- Paired axial CT (left) and PSMA PET (right), [68Ga]Ga-PSMA-11 tracer
- PET matrix 256×256, 2.7 mm in-plane voxel size
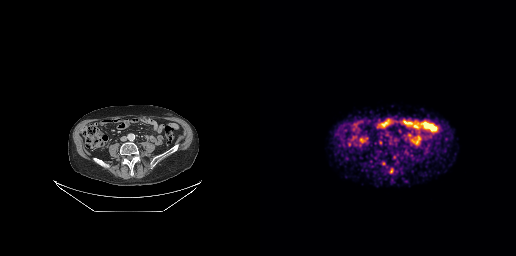
Findings: Coordinates are pixels of the whole 516×256 image, on the PET (right) panel. (showing 4 of 6 foci) PSMA-avid tumor lesion bounding box (x1, y1, x2, y2): x1=393 y1=154 x2=398 y2=159. Small PSMA-avid foci (2 to 4 PET voxels across) near (center x, center y): (396, 161); (380, 142); (383, 163).